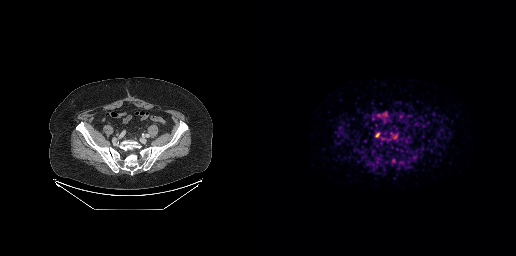
{"modality":"PSMA PET/CT","view":"axial","tracer":"18F","image_size":[516,256],"boxes_on":"pet_panel","coord_format":"x0,y0,x1,y1","psma_avid_lesions":false}